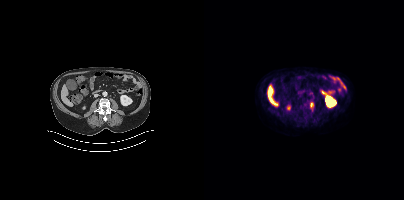
- Two-panel axial: CT | PSMA PET, 18F tracer
- slice position z = -1262 mm
Findings: Coordinates are pixels of the whole 404×200 image, on the PET (right) panel. PSMA-avid tumor lesion bounding box (x0,y0,x1,y1): [310,103,313,107].